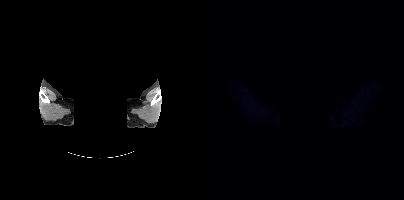
{"image_size":[404,200],"boxes_on":"pet_panel","coord_format":"x0,y0,x1,y1","psma_avid_lesions":false,"redaction":"head region blacked out before release","modality":"PSMA PET/CT","view":"axial","tracer":"[18F]PSMA-1007"}